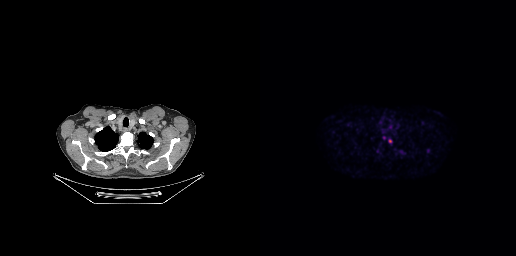
Coordinates are pixels of the whole 516×256 image, on the PET (right) panel. Small PSMA-avid focus (2 to 4 PET voxels across) near (center x, center y): (390, 141).